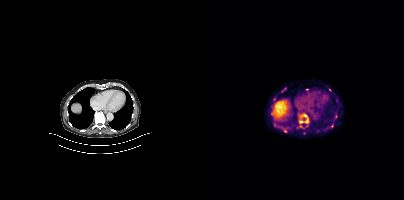
{"image_size":[404,200],"boxes_on":"pet_panel","coord_format":"x0,y0,x1,y1","partial":true,"lesion_bboxes":[[299,115,308,123]],"small_foci_centers":[[284,130],[332,126],[307,89],[336,116]],"modality":"PSMA PET/CT","view":"axial","tracer":"[18F]PSMA-1007"}